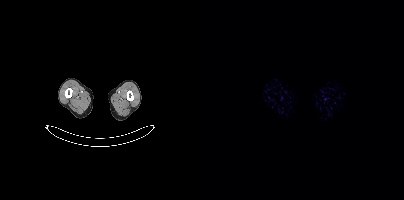
Findings: This slice has no annotated PSMA-avid lesion.
- Paired axial CT (left) and PSMA PET (right), 18F tracer